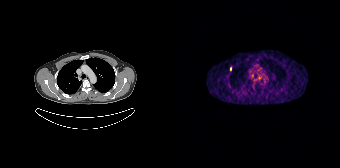
{"modality":"PSMA PET/CT","view":"axial","tracer":"68Ga","image_size":[340,168],"boxes_on":"pet_panel","coord_format":"x0,y0,x1,y1","lesion_bboxes":[],"small_foci_centers":[[230,68]]}